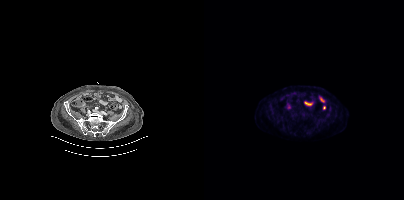
{"modality":"PSMA PET/CT","view":"axial","tracer":"18F-PSMA","image_size":[404,200],"boxes_on":"pet_panel","coord_format":"x0,y0,x1,y1","psma_avid_lesions":false}